- Paired axial CT (left) and PSMA PET (right), 18F-PSMA tracer
- acquired on Siemens Biograph mCT Flow 20
- slice 284 of 413
- PET matrix 200×200, 4.1 mm in-plane voxel size
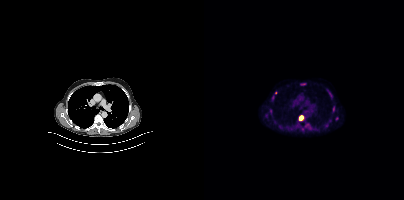
Findings: Coordinates are pixels of the whole 404×200 image, on the PET (right) panel. PSMA-avid tumor lesion bounding boxes (x0,y0,x1,y1): [299,115,303,120]; [300,83,306,85]; [332,106,334,112]; [272,95,274,100]. Small PSMA-avid foci (2 to 4 PET voxels across) near (center x, center y): (336, 118); (326, 125); (270, 111); (275, 93); (266, 115); (329, 120).